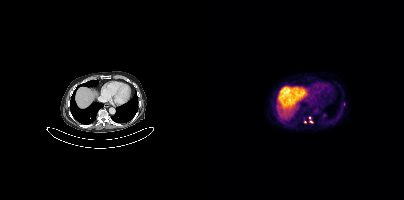
Coordinates are pixels of the whole 404×200 image, on the PET (right) panel. Small PSMA-avid foci (2 to 4 PET voxels across) near (center x, center y): (304, 118) (311, 121) (309, 117) (305, 121).